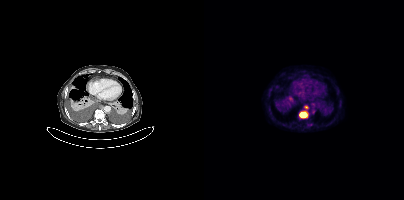
Coordinates are pixels of the whole 404×200 image, on the PET (right) panel. PSMA-avid tumor lesion bounding boxes (x0,y0,x1,y1): [299,112,307,117]; [303,105,308,110].